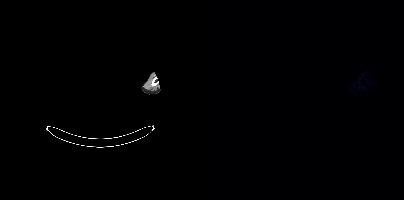
This slice has no annotated PSMA-avid lesion. Privacy masking over the head, with the pixels inside a rectangle set to black. Left: CT. Right: PSMA PET, same axial level, 18F tracer. Slice position z = -810 mm. PET matrix 200×200, 4.1 mm in-plane voxel size.